- Left: CT. Right: PSMA PET, same axial level, [68Ga]Ga-PSMA-11 tracer
- acquired on GE Discovery 690
- slice position z = -700 mm
- PET matrix 256×256, 2.7 mm in-plane voxel size
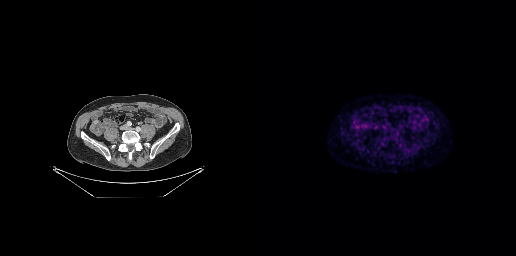
Findings: Negative for PSMA-avid disease on this slice.